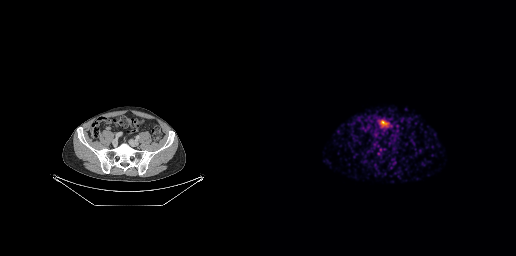
This slice has no annotated PSMA-avid lesion. Left: CT. Right: PSMA PET, same axial level, 68Ga tracer. Slice position z = -751 mm. PET matrix 256×256, 2.7 mm in-plane voxel size.